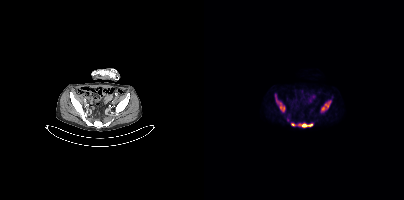
Two-panel axial: CT | PSMA PET, 18F-PSMA tracer. Acquired on Siemens Biograph mCT Flow 20. Coordinates are pixels of the whole 404×200 image, on the PET (right) panel. PSMA-avid tumor lesion bounding boxes (x1, y1, x2, y2): x1=275 y1=94 x2=285 y2=112; x1=291 y1=123 x2=313 y2=127; x1=321 y1=101 x2=330 y2=111.